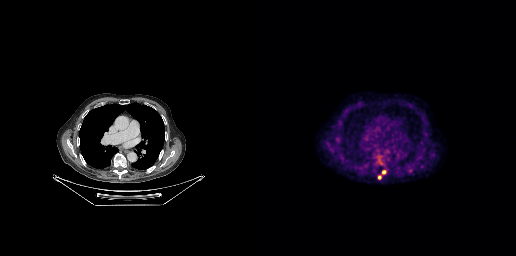
Paired axial CT (left) and PSMA PET (right), [18F]PSMA-1007 tracer. Slice position z = -382 mm.
Coordinates are pixels of the whole 516×256 image, on the PET (right) panel. PSMA-avid tumor lesion bounding boxes (partial; 1 more focus not listed):
| # | x0 | y0 | x1 | y1 |
|---|---|---|---|---|
| 1 | 382 | 170 | 386 | 174 |
Small PSMA-avid foci (2 to 4 PET voxels across) near (center x, center y): (379, 176); (380, 162).